Paired axial CT (left) and PSMA PET (right), 18F tracer. PET matrix 256×256, 2.7 mm in-plane voxel size.
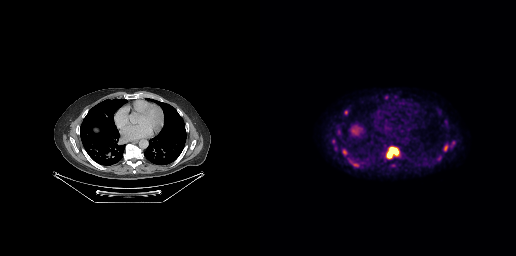
Coordinates are pixels of the whole 516×256 image, on the PET (right) panel. PSMA-avid tumor lesion bounding boxes (partial; 1 more focus not listed):
| # | x0 | y0 | x1 | y1 |
|---|---|---|---|---|
| 1 | 386 | 147 | 399 | 158 |
| 2 | 444 | 145 | 447 | 151 |
| 3 | 352 | 163 | 358 | 166 |
| 4 | 344 | 110 | 347 | 114 |
| 5 | 343 | 150 | 346 | 154 |
Small PSMA-avid focus (2 to 4 PET voxels across) near (center x, center y): (453, 142).